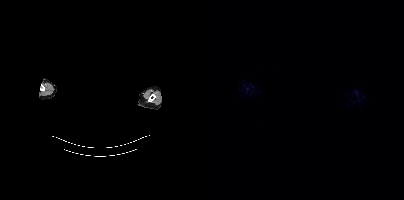
{"modality":"PSMA PET/CT","view":"axial","tracer":"18F","image_size":[404,200],"boxes_on":"pet_panel","coord_format":"x0,y0,x1,y1","redaction":"head region blacked out before release","psma_avid_lesions":false}